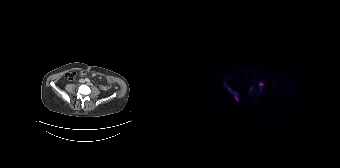
- Paired axial CT (left) and PSMA PET (right), 18F tracer
- PET matrix 168×168, 4.1 mm in-plane voxel size
Findings: Coordinates are pixels of the whole 340×168 image, on the PET (right) panel. PSMA-avid tumor lesion bounding boxes (x1, y1, x2, y2): x1=229 y1=88 x2=238 y2=100; x1=259 y1=82 x2=263 y2=86; x1=249 y1=86 x2=252 y2=92. Small PSMA-avid focus (2 to 4 PET voxels across) near (center x, center y): (224, 83).